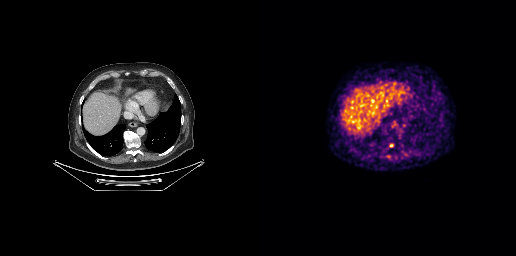
{"modality":"PSMA PET/CT","view":"axial","tracer":"[68Ga]Ga-PSMA-11","image_size":[516,256],"boxes_on":"pet_panel","coord_format":"x0,y0,x1,y1","lesion_bboxes":[[389,144,393,147]]}